modality: PSMA PET/CT | tracer: 18F | view: axial | PET matrix: 200×200
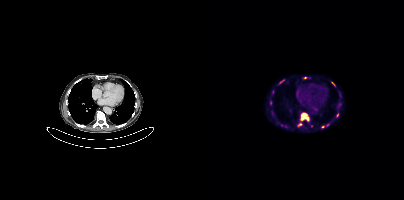
Coordinates are pixels of the whole 404×200 image, on the PET (right) panel. (showing 7 of 9 foci) PSMA-avid tumor lesion bounding boxes (x1, y1, x2, y2): x1=301 y1=113 x2=309 y2=120; x1=279 y1=80 x2=284 y2=83; x1=331 y1=82 x2=335 y2=86. Small PSMA-avid foci (2 to 4 PET voxels across) near (center x, center y): (299, 124); (337, 114); (322, 126); (305, 77).